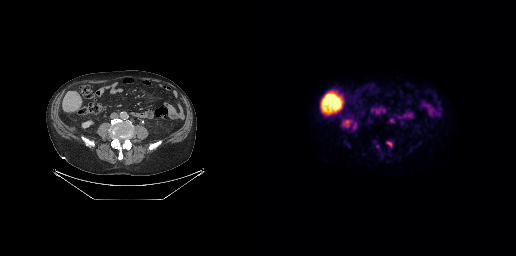
Paired axial CT (left) and PSMA PET (right), 18F tracer. Slice position z = -566 mm. Coordinates are pixels of the whole 516×256 image, on the PET (right) panel. (showing 2 of 3 foci) PSMA-avid tumor lesion bounding box (x1, y1, x2, y2): x1=386 y1=141 x2=392 y2=147. Small PSMA-avid focus (2 to 4 PET voxels across) near (center x, center y): (391, 120).